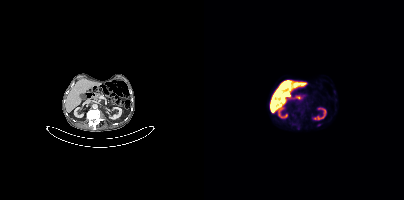
Technique: Two-panel axial: CT | PSMA PET, 18F-PSMA tracer. slice 159 of 354. PET matrix 200×200, 4.1 mm in-plane voxel size.
Findings: This slice has no annotated PSMA-avid lesion.